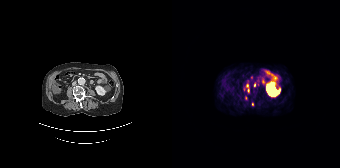
modality: PSMA PET/CT | tracer: 68Ga-PSMA | view: axial | PET matrix: 168×168
Coordinates are pixels of the whole 340×168 image, on the PET (right) panel. (showing 3 of 5 foci) PSMA-avid tumor lesion bounding box (x1, y1, x2, y2): x1=246 y1=84 x2=249 y2=92. Small PSMA-avid foci (2 to 4 PET voxels across) near (center x, center y): (254, 84) | (252, 104).